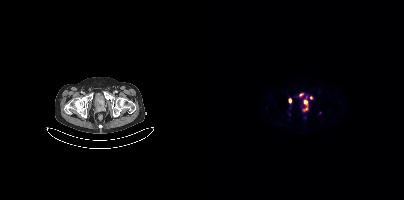
{"image_size":[404,200],"boxes_on":"pet_panel","coord_format":"x0,y0,x1,y1","partial":true,"lesion_bboxes":[[303,100,307,111],[299,93,303,96]],"small_foci_centers":[[306,96],[311,97],[290,100]],"modality":"PSMA PET/CT","view":"axial","tracer":"68Ga-PSMA"}